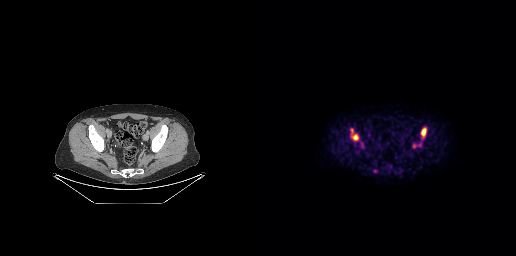
Coordinates are pixels of the whole 516×256 image, on the PET (right) panel. PSMA-avid tumor lesion bounding boxes (x0, y0)-(x1, y1): (350, 128)-(359, 141) | (420, 127)-(426, 138). Small PSMA-avid foci (2 to 4 PET voxels across) near (center x, center y): (414, 145) | (362, 144) | (419, 145).